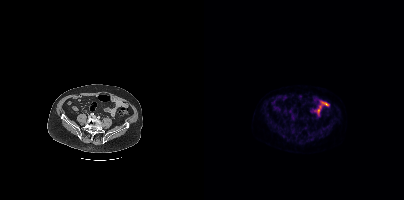
No tumor lesions annotated on this slice.